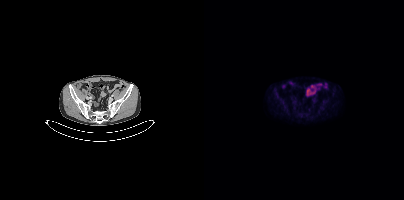
No PSMA-avid tumor lesions on this slice. Left: CT. Right: PSMA PET, same axial level, 18F tracer.